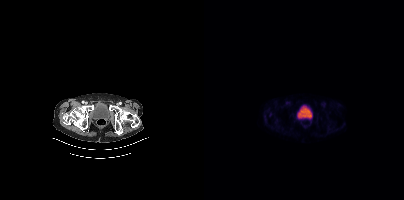
{"modality":"PSMA PET/CT","view":"axial","tracer":"68Ga-PSMA","image_size":[404,200],"boxes_on":"pet_panel","coord_format":"x0,y0,x1,y1","psma_avid_lesions":false}